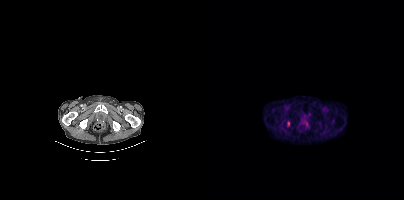
Left: CT. Right: PSMA PET, same axial level, 18F-PSMA tracer. Acquired on Siemens Biograph mCT Flow 20. PET matrix 200×200, 4.1 mm in-plane voxel size. Coordinates are pixels of the whole 404×200 image, on the PET (right) panel. PSMA-avid tumor lesion bounding box (x0,y0,x1,y1): [287,121,290,126].